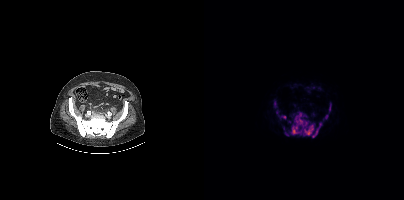
Coordinates are pixels of the whole 404×200 image, on the PET (right) panel. (showing 8 of 9 foci) PSMA-avid tumor lesion bounding boxes (x0,y0,x1,y1): [290,112,322,137]; [329,103,331,111]; [325,115,328,119]; [281,116,286,118]. Small PSMA-avid foci (2 to 4 PET voxels across) near (center x, center y): (286, 133); (274, 103); (276, 112); (289, 121).